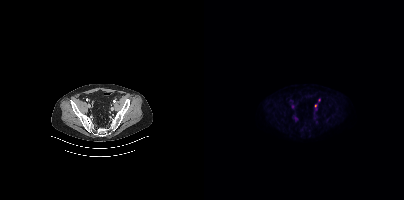
Left: CT. Right: PSMA PET, same axial level, 18F-PSMA tracer. Slice 106 of 442. PET matrix 200×200, 4.1 mm in-plane voxel size. Coordinates are pixels of the whole 404×200 image, on the PET (right) panel. (showing 1 of 2 foci) Small PSMA-avid focus (2 to 4 PET voxels across) near (center x, center y): (315, 106).